Paired axial CT (left) and PSMA PET (right), [18F]PSMA-1007 tracer. Slice position z = -1610 mm. PET matrix 200×200, 4.1 mm in-plane voxel size.
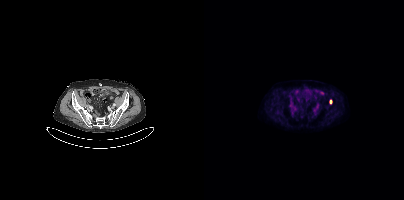
Coordinates are pixels of the whole 404×200 image, on the PET (right) panel. Small PSMA-avid focus (2 to 4 PET voxels across) near (center x, center y): (331, 101).